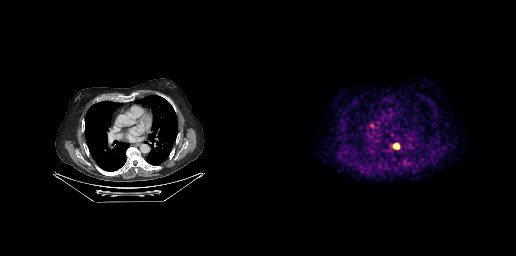
Coordinates are pixels of the whole 516×256 image, on the PET (right) panel. PSMA-avid tumor lesion bounding box (x0,y0,x1,y1): [393,144,399,148]. Small PSMA-avid focus (2 to 4 PET voxels across) near (center x, center y): (372, 125).
modality: PSMA PET/CT | tracer: 18F | view: axial | PET matrix: 256×256